Paired axial CT (left) and PSMA PET (right), 68Ga tracer. Slice 202 of 227. PET matrix 256×256, 2.7 mm in-plane voxel size.
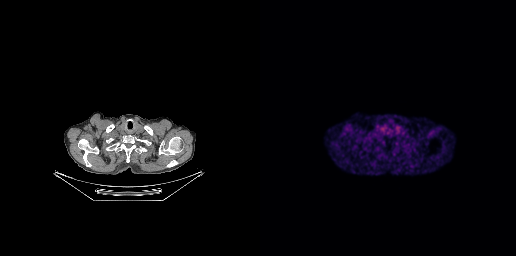
This slice has no annotated PSMA-avid lesion.